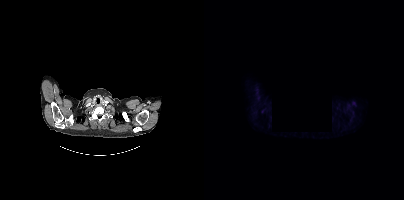
Privacy masking, with the pixels inside a rectangle set to black.
No tumor lesions annotated on this slice.